Privacy masking over the head, with the pixels inside a rectangle set to black.
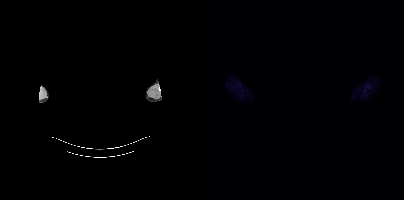
No PSMA-avid tumor lesions on this slice.